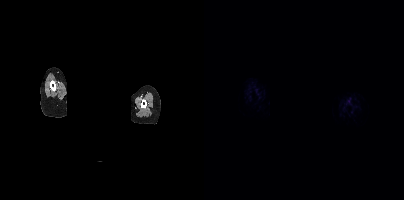
No PSMA-avid tumor lesions on this slice. A rectangular block over the head has been blanked out for de-identification. Paired axial CT (left) and PSMA PET (right), 68Ga tracer. Acquired on Siemens Biograph mCT Flow 20. Slice position z = 969 mm.